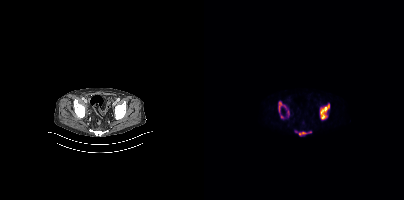
Findings: Coordinates are pixels of the whole 404×200 image, on the PET (right) panel. (showing 5 of 6 foci) PSMA-avid tumor lesion bounding boxes (x0, y0)-(x1, y1): (320, 104)-(329, 119); (278, 101)-(286, 112); (299, 132)-(306, 135). Small PSMA-avid foci (2 to 4 PET voxels across) near (center x, center y): (282, 116); (288, 112).
Technique: Two-panel axial: CT | PSMA PET, 18F-PSMA tracer. slice 81 of 387.